Left: CT. Right: PSMA PET, same axial level, 18F-PSMA tracer. Slice position z = -122 mm. PET matrix 256×256, 2.7 mm in-plane voxel size.
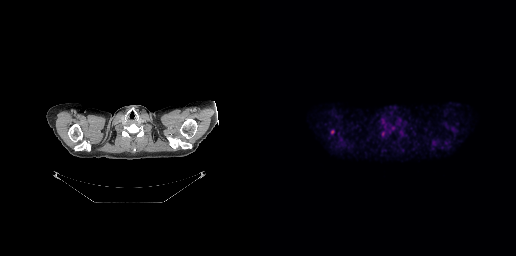
Coordinates are pixels of the whole 516×256 image, on the PET (right) panel. PSMA-avid tumor lesion bounding boxes:
| # | x0 | y0 | x1 | y1 |
|---|---|---|---|---|
| 1 | 330 | 129 | 334 | 134 |